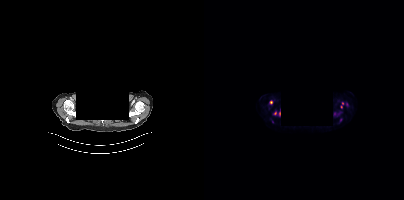
{"modality":"PSMA PET/CT","view":"axial","tracer":"18F","image_size":[404,200],"boxes_on":"pet_panel","coord_format":"x0,y0,x1,y1","partial":true,"lesion_bboxes":[[340,102,343,108]],"small_foci_centers":[[271,102],[275,113],[279,113],[334,113]],"de-identification":"head region blacked out before release"}